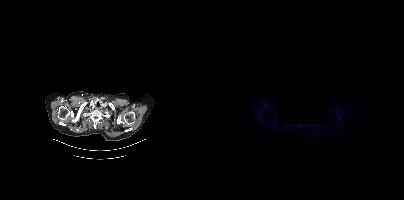
Technique: Left: CT. Right: PSMA PET, same axial level, [18F]PSMA-1007 tracer. PET matrix 200×200, 4.1 mm in-plane voxel size.
Note: A block of pixels was blacked out before release to protect privacy.
Findings: Only PSMA-avid lesion pieces thinner than 2 PET voxels on this slice (not listed).